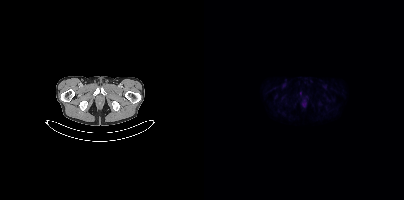
{"modality":"PSMA PET/CT","view":"axial","tracer":"18F","image_size":[404,200],"boxes_on":"pet_panel","coord_format":"x0,y0,x1,y1","lesion_bboxes":[],"small_foci_centers":[[300,92]]}